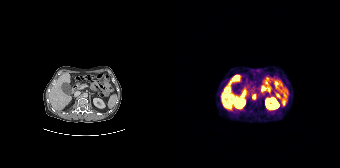
modality: PSMA PET/CT | tracer: [68Ga]Ga-PSMA-11 | view: axial
Coordinates are pixels of the whole 340×168 image, on the PET (right) panel. Small PSMA-avid focus (2 to 4 PET voxels across) near (center x, center y): (254, 96).